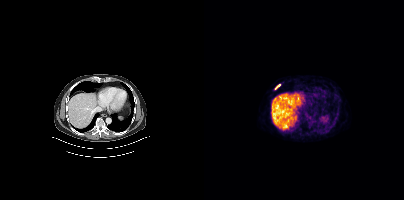
{"image_size":[404,200],"boxes_on":"pet_panel","coord_format":"x0,y0,x1,y1","lesion_bboxes":[[275,84,280,89]],"modality":"PSMA PET/CT","view":"axial","tracer":"68Ga"}